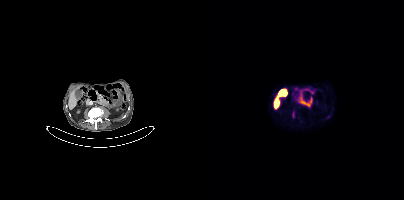
This slice has no annotated PSMA-avid lesion.